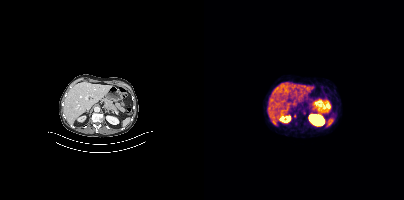
Paired axial CT (left) and PSMA PET (right), 68Ga tracer. Acquired on Siemens Biograph mCT Flow 20. PET matrix 200×200, 4.1 mm in-plane voxel size. Only PSMA-avid lesion pieces thinner than 2 PET voxels on this slice (not listed).